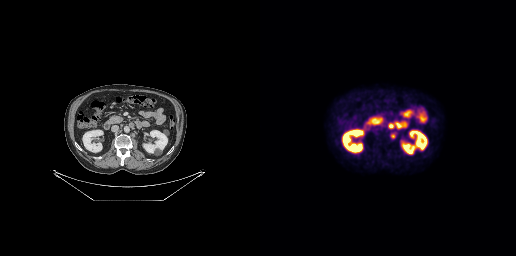
{"modality":"PSMA PET/CT","view":"axial","tracer":"[18F]PSMA-1007","image_size":[516,256],"boxes_on":"pet_panel","coord_format":"x0,y0,x1,y1","lesion_bboxes":[[388,121,395,129],[390,133,395,138]]}